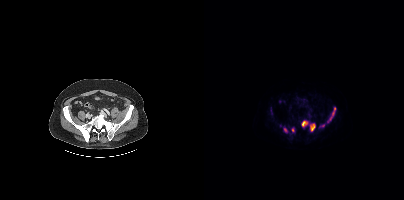
{"modality":"PSMA PET/CT","view":"axial","tracer":"18F-PSMA","image_size":[404,200],"boxes_on":"pet_panel","coord_format":"x0,y0,x1,y1","lesion_bboxes":[[310,123,315,131],[328,107,335,122],[301,121,307,126]],"small_foci_centers":[[285,129],[293,129],[323,125]]}